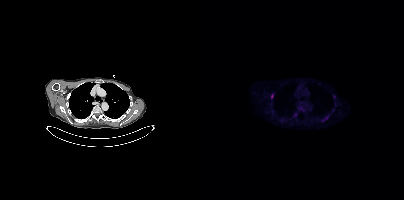
Coordinates are pixels of the whole 404×200 image, on the PET (right) panel. (showing 2 of 3 foci) PSMA-avid tumor lesion bounding boxes (x0, y0)-(x1, y1): (321, 115)-(328, 121); (271, 94)-(273, 98).